modality: PSMA PET/CT | tracer: 18F | view: axial
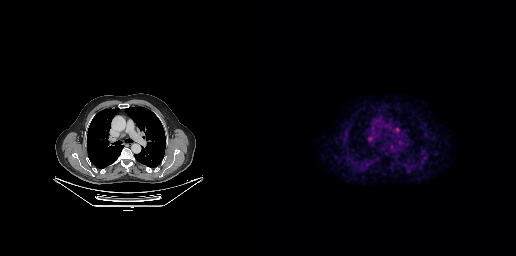
Coordinates are pixels of the whole 516×256 image, on the PET (right) panel. PSMA-avid tumor lesion bounding boxes (x0,y0,x1,y1): [367,136,374,142]; [394,127,400,133].